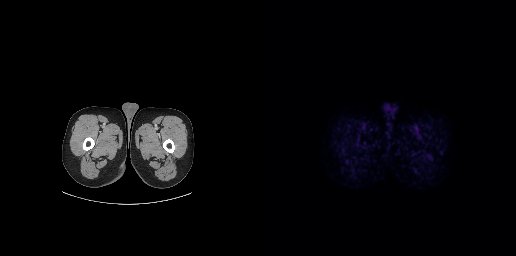
Left: CT. Right: PSMA PET, same axial level, [18F]PSMA-1007 tracer. Acquired on GE Discovery 690. No PSMA-avid tumor lesions on this slice.